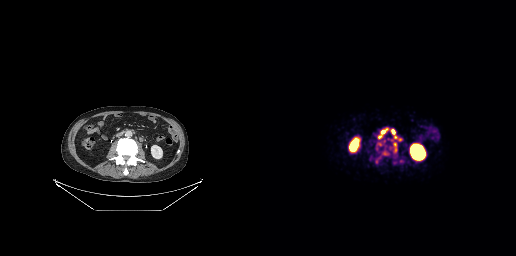
Findings: Coordinates are pixels of the whole 516×256 image, on the PET (right) panel. PSMA-avid tumor lesion bounding boxes (x0,y0,x1,y1): [393,142,397,152]; [391,129,397,138]; [378,128,387,137]. Small PSMA-avid focus (2 to 4 PET voxels across) near (center x, center y): (400, 139).
- Paired axial CT (left) and PSMA PET (right), [68Ga]Ga-PSMA-11 tracer
- PET matrix 256×256, 2.7 mm in-plane voxel size